Paired axial CT (left) and PSMA PET (right), 68Ga-PSMA tracer. Slice 33 of 165. PET matrix 168×168, 4.1 mm in-plane voxel size.
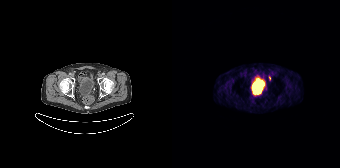
Coordinates are pixels of the whole 340×168 image, on the PET (right) panel. PSMA-avid tumor lesion bounding boxes:
| # | x0 | y0 | x1 | y1 |
|---|---|---|---|---|
| 1 | 269 | 76 | 270 | 80 |